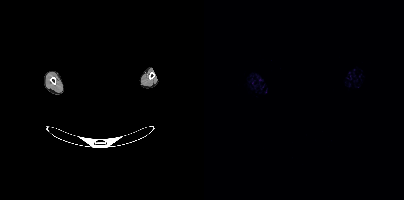
- Two-panel axial: CT | PSMA PET, 18F tracer
- slice 403 of 403
- head region blanked for anonymization (face removed)
Findings: This slice has no annotated PSMA-avid lesion.